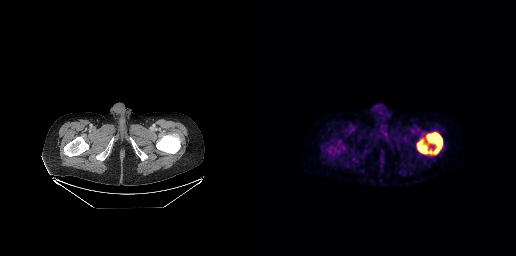
Coordinates are pixels of the whole 516×256 image, on the PET (right) panel. PSMA-avid tumor lesion bounding box (x1, y1, x2, y2): x1=417 y1=132 x2=442 y2=154. Paired axial CT (left) and PSMA PET (right), 18F-PSMA tracer.